- Left: CT. Right: PSMA PET, same axial level, [68Ga]Ga-PSMA-11 tracer
- slice 115 of 263
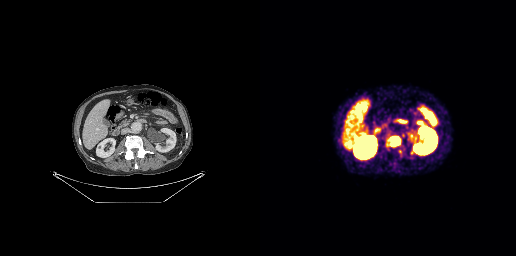
Findings: Coordinates are pixels of the whole 516×256 image, on the PET (right) panel. PSMA-avid tumor lesion bounding box (x0,y0,x1,y1): [391,137,399,144].